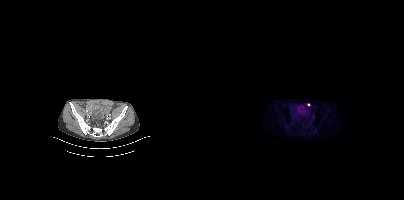
Findings: Coordinates are pixels of the whole 404×200 image, on the PET (right) panel. Small PSMA-avid focus (2 to 4 PET voxels across) near (center x, center y): (308, 104).
- Paired axial CT (left) and PSMA PET (right), 18F-PSMA tracer
- acquired on Siemens Biograph mCT Flow 20
- PET matrix 200×200, 4.1 mm in-plane voxel size